Technique: Two-panel axial: CT | PSMA PET, [18F]PSMA-1007 tracer.
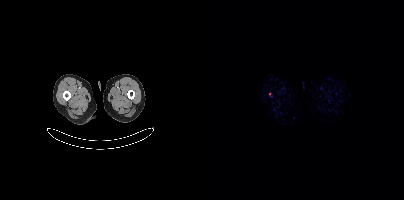
Findings: Coordinates are pixels of the whole 404×200 image, on the PET (right) panel. Small PSMA-avid focus (2 to 4 PET voxels across) near (center x, center y): (269, 93).